Paired axial CT (left) and PSMA PET (right), 18F-PSMA tracer. Slice position z = -483 mm. PET matrix 200×200, 4.1 mm in-plane voxel size.
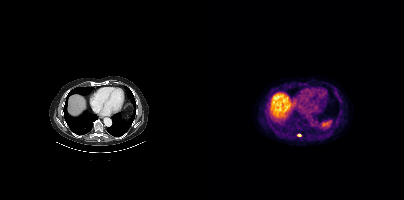
Coordinates are pixels of the whole 404×200 image, on the PET (right) panel. Small PSMA-avid focus (2 to 4 PET voxels across) near (center x, center y): (299, 134).